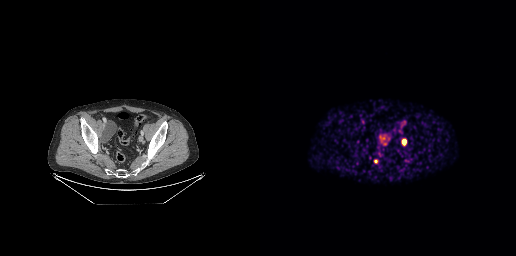
Left: CT. Right: PSMA PET, same axial level, [68Ga]Ga-PSMA-11 tracer. Slice 64 of 263. Coordinates are pixels of the whole 516×256 image, on the PET (right) panel. PSMA-avid tumor lesion bounding boxes (x0, y0)-(x1, y1): (374, 159)-(378, 163) | (402, 140)-(405, 144).